Technique: Two-panel axial: CT | PSMA PET, 18F-PSMA tracer. acquired on GE Discovery 690. PET matrix 256×256, 2.7 mm in-plane voxel size.
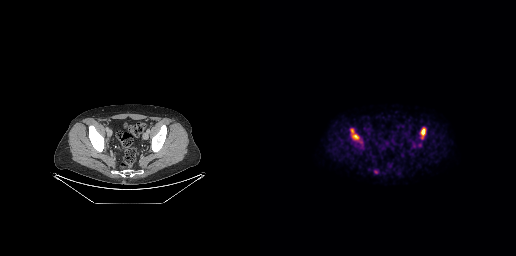
Findings: Coordinates are pixels of the whole 516×256 image, on the PET (right) panel. PSMA-avid tumor lesion bounding boxes (x1, y1, x2, y2): x1=350 y1=128 x2=362 y2=143; x1=420 y1=127 x2=426 y2=139.